Technique: Paired axial CT (left) and PSMA PET (right), [18F]PSMA-1007 tracer. PET matrix 200×200, 4.1 mm in-plane voxel size.
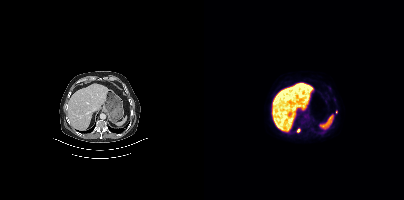
Findings: Coordinates are pixels of the whole 404×200 image, on the PET (right) panel. Small PSMA-avid foci (2 to 4 PET voxels across) near (center x, center y): (298, 130) (336, 112).